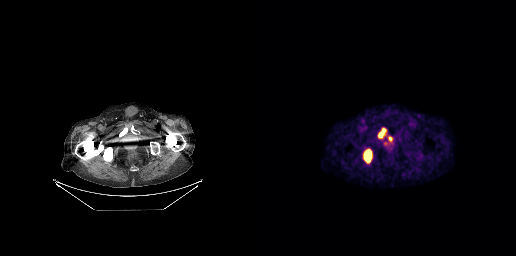
{"modality":"PSMA PET/CT","view":"axial","tracer":"[18F]PSMA-1007","image_size":[516,256],"boxes_on":"pet_panel","coord_format":"x0,y0,x1,y1","lesion_bboxes":[[364,149,371,162],[378,128,385,137]]}